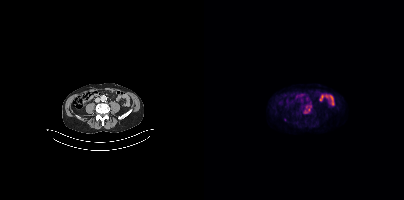
Coordinates are pixels of the whole 404×200 image, on the PET (right) panel. (showing 3 of 4 foci) Small PSMA-avid foci (2 to 4 PET voxels across) near (center x, center y): (308, 109) (306, 111) (306, 106).
modality: PSMA PET/CT | tracer: 18F | view: axial | PET matrix: 200×200